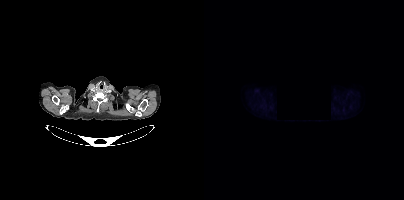
This slice has no annotated PSMA-avid lesion. Paired axial CT (left) and PSMA PET (right), 18F tracer. PET matrix 200×200, 4.1 mm in-plane voxel size. A black rectangle in this scan is a privacy mask, not anatomy.